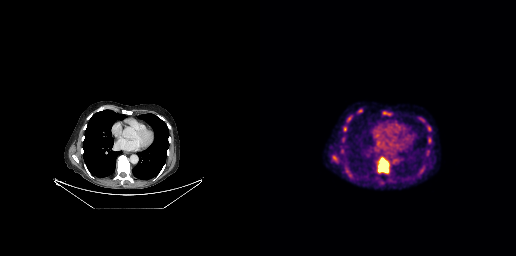
Coordinates are pixels of the whole 516×256 image, on the PET (right) panel. (showing 7 of 10 foci) PSMA-avid tumor lesion bounding boxes (x1, y1, x2, y2): x1=378 y1=158 x2=388 y2=172; x1=346 y1=115 x2=352 y2=122; x1=357 y1=108 x2=362 y2=113; x1=383 y1=112 x2=390 y2=115; x1=427 y1=126 x2=431 y2=131; x1=333 y1=156 x2=337 y2=160; x1=344 y1=127 x2=346 y2=131.